- Paired axial CT (left) and PSMA PET (right), 18F tracer
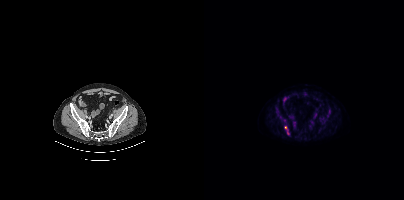
Findings: Coordinates are pixels of the whole 404×200 image, on the PET (right) panel. Small PSMA-avid focus (2 to 4 PET voxels across) near (center x, center y): (285, 127).